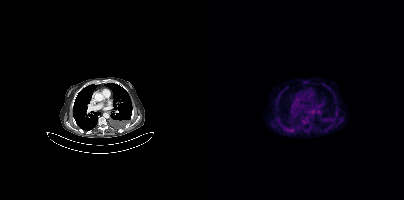
Technique: Two-panel axial: CT | PSMA PET, 18F tracer.
Findings: This slice has no annotated PSMA-avid lesion.